- Two-panel axial: CT | PSMA PET, 18F-PSMA tracer
- slice 34 of 263
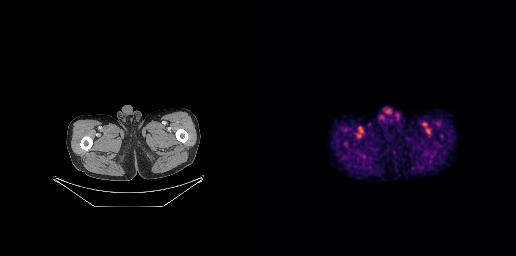
Findings: Negative for PSMA-avid disease on this slice.